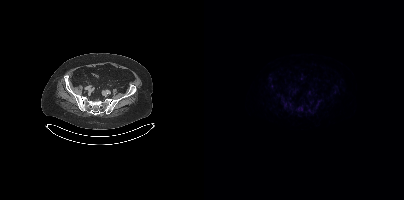
Only PSMA-avid lesion pieces thinner than 2 PET voxels on this slice (not listed).